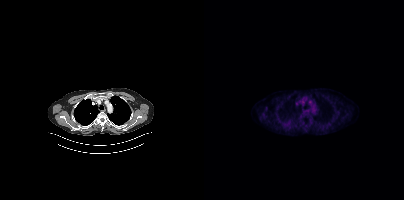
modality: PSMA PET/CT | tracer: 18F | view: axial
This slice has no annotated PSMA-avid lesion.